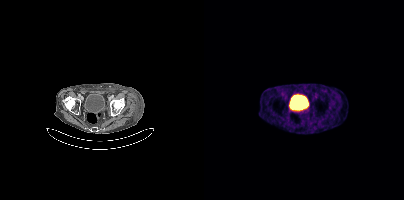
- Left: CT. Right: PSMA PET, same axial level, [68Ga]Ga-PSMA-11 tracer
- slice position z = -1024 mm
Findings: Only PSMA-avid lesion pieces thinner than 2 PET voxels on this slice (not listed).